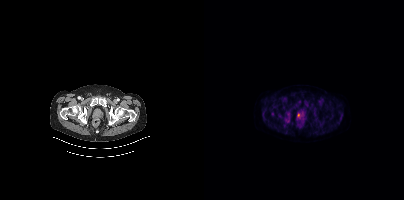
modality: PSMA PET/CT | tracer: 18F | view: axial | PET matrix: 200×200
Coordinates are pixels of the whole 404×200 image, on the PET (right) panel. PSMA-avid tumor lesion bounding box (x0,y0,x1,y1): [297,113,299,117].